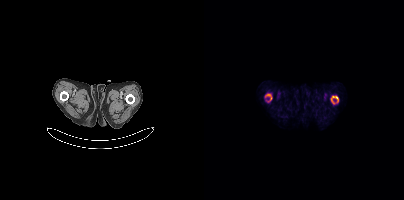
Coordinates are pixels of the whole 404×200 image, on the PET (right) panel. (showing 2 of 3 foci) PSMA-avid tumor lesion bounding boxes (x1, y1, x2, y2): x1=331 y1=96 x2=338 y2=103 / x1=265 y1=94 x2=271 y2=100.